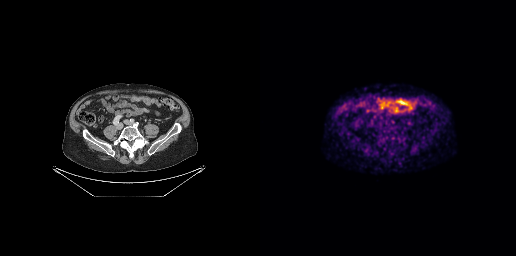
Two-panel axial: CT | PSMA PET, [68Ga]Ga-PSMA-11 tracer. Acquired on GE Discovery 690. No PSMA-avid tumor lesions on this slice.